Technique: Two-panel axial: CT | PSMA PET, [18F]PSMA-1007 tracer. slice position z = -1584 mm.
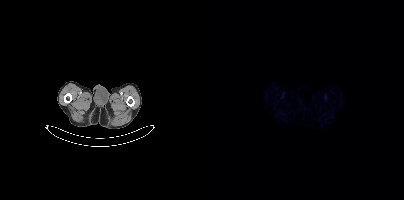
Findings: Negative for PSMA-avid disease on this slice.